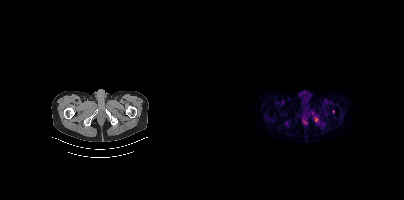
Left: CT. Right: PSMA PET, same axial level, [68Ga]Ga-PSMA-11 tracer. Slice position z = -1087 mm. Coordinates are pixels of the whole 404×200 image, on the PET (right) panel. Small PSMA-avid foci (2 to 4 PET voxels across) near (center x, center y): (316, 120); (333, 111).